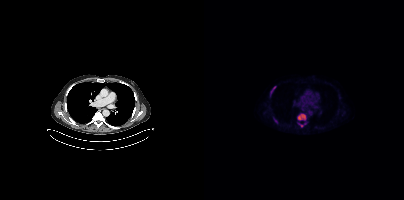
modality: PSMA PET/CT | tracer: 18F | view: axial | PET matrix: 200×200
Coordinates are pixels of the whole 404×200 image, on the PET (right) panel. (showing 4 of 5 foci) PSMA-avid tumor lesion bounding boxes (x1, y1, x2, y2): x1=297 y1=113 x2=306 y2=120; x1=270 y1=86 x2=276 y2=95; x1=298 y1=123 x2=305 y2=127; x1=274 y1=119 x2=277 y2=123.